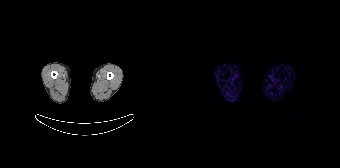
No PSMA-avid tumor lesions on this slice.